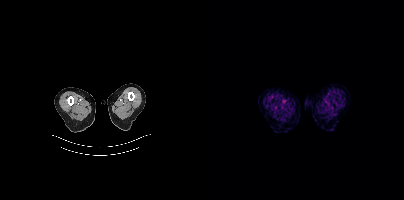
Two-panel axial: CT | PSMA PET, [18F]PSMA-1007 tracer. Acquired on Siemens Biograph mCT Flow 20. Negative for PSMA-avid disease on this slice.